Two-panel axial: CT | PSMA PET, [18F]PSMA-1007 tracer. Slice 314 of 413. PET matrix 200×200, 4.1 mm in-plane voxel size.
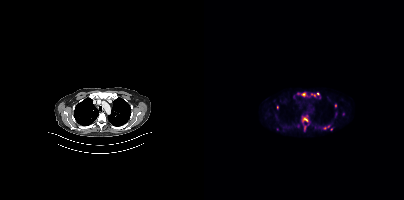
Coordinates are pixels of the whole 404×200 image, on the PET (right) panel. PSMA-avid tumor lesion bounding boxes (partial; 3 more foci not listed):
| # | x0 | y0 | x1 | y1 |
|---|---|---|---|---|
| 1 | 302 | 115 | 308 | 121 |
| 2 | 304 | 126 | 305 | 131 |
| 3 | 325 | 125 | 329 | 128 |
Small PSMA-avid foci (2 to 4 PET voxels across) near (center x, center y): (298, 93); (303, 94); (309, 95); (314, 95); (335, 105); (343, 114); (318, 94); (277, 107); (331, 129).